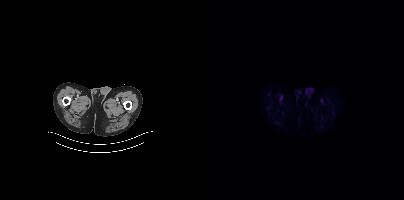
- Paired axial CT (left) and PSMA PET (right), 18F tracer
- PET matrix 200×200, 4.1 mm in-plane voxel size
Findings: Negative for PSMA-avid disease on this slice.